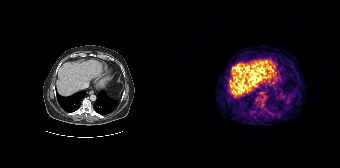
Two-panel axial: CT | PSMA PET, 68Ga tracer. Slice position z = -424 mm. No tumor lesions annotated on this slice.